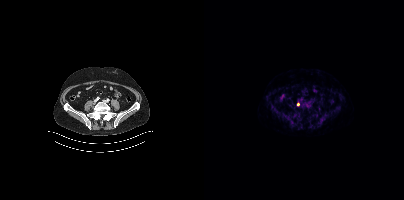
Coordinates are pixels of the whole 404×200 image, on the PET (right) panel. Small PSMA-avid focus (2 to 4 PET voxels across) near (center x, center y): (298, 103).